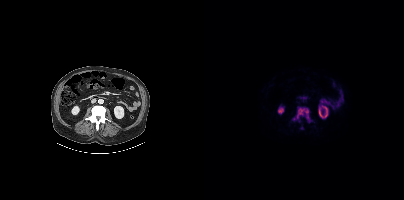
Findings: Coordinates are pixels of the whole 404×200 image, on the PET (right) panel. (showing 2 of 3 foci) PSMA-avid tumor lesion bounding box (x1, y1, x2, y2): x1=293 y1=107 x2=310 y2=122. Small PSMA-avid focus (2 to 4 PET voxels across) near (center x, center y): (301, 127).
- Paired axial CT (left) and PSMA PET (right), [18F]PSMA-1007 tracer
- PET matrix 200×200, 4.1 mm in-plane voxel size